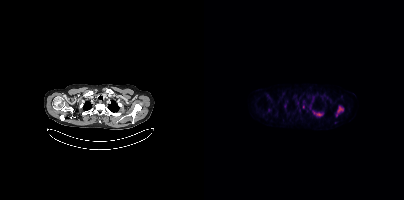
Coordinates are pixels of the whole 404×200 image, on the PET (right) panel. (showing 3 of 4 foci) PSMA-avid tumor lesion bounding boxes (x0,y0,x1,y1): [336,106,343,116]; [313,111,323,116]. Small PSMA-avid focus (2 to 4 PET voxels across) near (center x, center y): (285, 106). Two-panel axial: CT | PSMA PET, [18F]PSMA-1007 tracer. Acquired on Siemens Biograph mCT Flow 20. PET matrix 200×200, 4.1 mm in-plane voxel size.